modality: PSMA PET/CT | tracer: 18F | view: axial | PET matrix: 200×200 | deidentification: head region blacked out before release
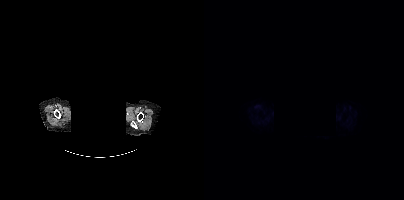
This slice has no annotated PSMA-avid lesion.